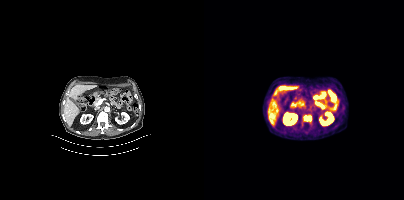
- Left: CT. Right: PSMA PET, same axial level, 18F tracer
- acquired on Siemens Biograph mCT Flow 20
Findings: Coordinates are pixels of the whole 404×200 image, on the PET (right) panel. PSMA-avid tumor lesion bounding box (x0, y0)-(x1, y1): (303, 115)-(311, 121).